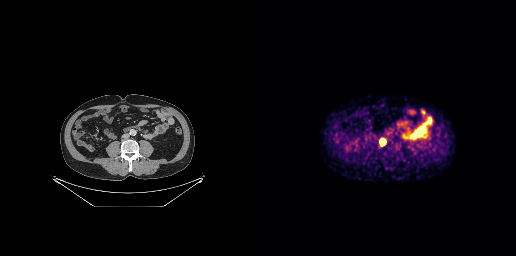
Left: CT. Right: PSMA PET, same axial level, 68Ga-PSMA tracer.
Coordinates are pixels of the whole 516×256 image, on the PET (right) panel. PSMA-avid tumor lesion bounding boxes:
| # | x0 | y0 | x1 | y1 |
|---|---|---|---|---|
| 1 | 379 | 138 | 386 | 146 |